Left: CT. Right: PSMA PET, same axial level, 18F tracer. Acquired on Siemens Biograph mCT Flow 20. Slice 398 of 454. PET matrix 200×200, 4.1 mm in-plane voxel size. Any black rectangle over the head is a privacy mask, not anatomy.
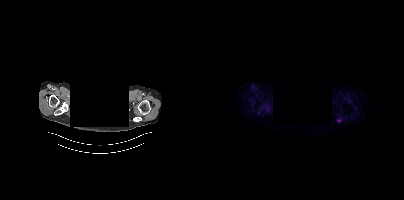
Coordinates are pixels of the whole 404×200 image, on the PET (right) panel. PSMA-avid tumor lesion bounding boxes (partial; 1 more focus not listed):
| # | x0 | y0 | x1 | y1 |
|---|---|---|---|---|
| 1 | 337 | 117 | 342 | 122 |